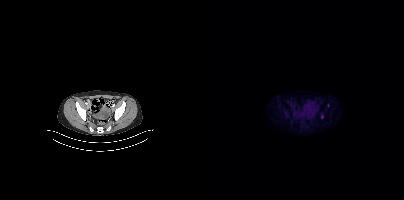
Only PSMA-avid lesion pieces thinner than 2 PET voxels on this slice (not listed).